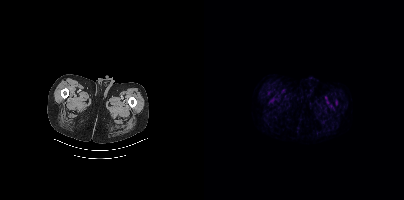
Findings: Only PSMA-avid lesion pieces thinner than 2 PET voxels on this slice (not listed).
- Left: CT. Right: PSMA PET, same axial level, 18F tracer
- acquired on Siemens Biograph mCT Flow 20
- slice position z = -958 mm